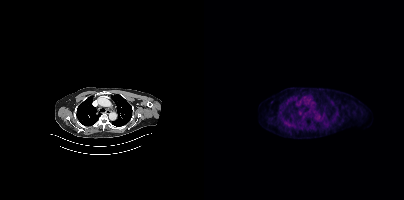
Left: CT. Right: PSMA PET, same axial level, 18F tracer. Slice 311 of 401. No tumor lesions annotated on this slice.